Technique: Left: CT. Right: PSMA PET, same axial level, [18F]PSMA-1007 tracer. acquired on Siemens Biograph mCT Flow 20.
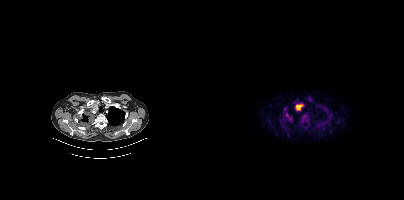
Findings: Coordinates are pixels of the whole 404×200 image, on the PET (right) panel. (showing 3 of 4 foci) PSMA-avid tumor lesion bounding boxes (x1, y1, x2, y2): x1=284 y1=108 x2=292 y2=121 / x1=296 y1=104 x2=302 y2=110 / x1=301 y1=114 x2=307 y2=120.